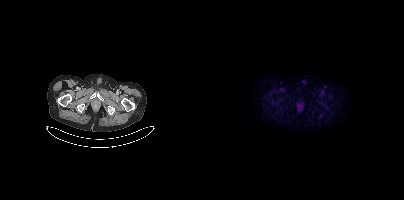
Negative for PSMA-avid disease on this slice. Paired axial CT (left) and PSMA PET (right), 18F tracer. Slice position z = -947 mm.